Two-panel axial: CT | PSMA PET, 68Ga tracer. Acquired on GE Discovery 690. Slice position z = -560 mm.
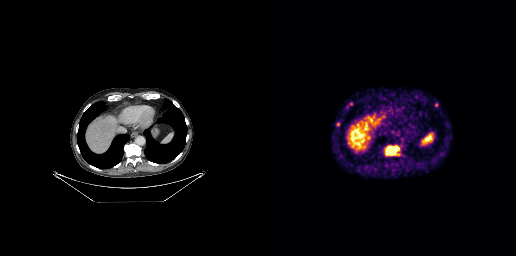
Coordinates are pixels of the whole 516×256 image, on the PET (right) panel. PSMA-avid tumor lesion bounding boxes (x0,y0,x1,y1): [387,146,398,154] [336,122,339,126]. Small PSMA-avid foci (2 to 4 PET voxels across) near (center x, center y): (436, 104) (351, 103) (346, 107).